Paired axial CT (left) and PSMA PET (right), 18F tracer. Slice 261 of 377. PET matrix 200×200, 4.1 mm in-plane voxel size.
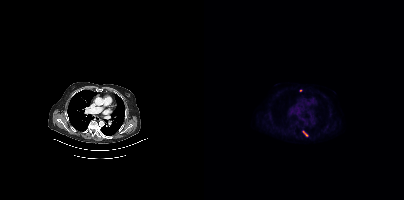
Coordinates are pixels of the whole 404×200 image, on the PET (right) panel. PSMA-avid tumor lesion bounding boxes:
| # | x0 | y0 | x1 | y1 |
|---|---|---|---|---|
| 1 | 303 | 131 | 307 | 136 |
Small PSMA-avid focus (2 to 4 PET voxels across) near (center x, center y): (301, 90).